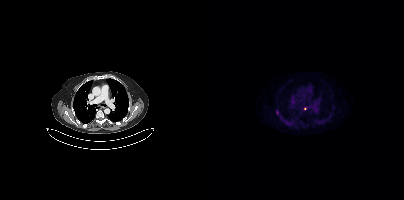
Technique: Left: CT. Right: PSMA PET, same axial level, [18F]PSMA-1007 tracer. acquired on Siemens Biograph mCT Flow 20.
Findings: Coordinates are pixels of the whole 404×200 image, on the PET (right) panel. Small PSMA-avid foci (2 to 4 PET voxels across) near (center x, center y): (277, 112); (304, 108).